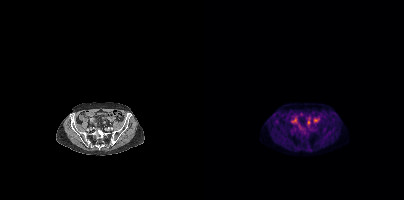
Only PSMA-avid lesion pieces thinner than 2 PET voxels on this slice (not listed). Two-panel axial: CT | PSMA PET, [18F]PSMA-1007 tracer. Slice 111 of 389. PET matrix 200×200, 4.1 mm in-plane voxel size.